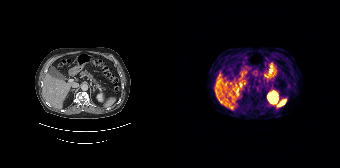
No PSMA-avid tumor lesions on this slice. Left: CT. Right: PSMA PET, same axial level, 68Ga-PSMA tracer. Slice position z = -568 mm. PET matrix 168×168, 4.1 mm in-plane voxel size.